Technique: Left: CT. Right: PSMA PET, same axial level, 18F tracer. acquired on Siemens Biograph mCT Flow 20. slice 59 of 435.
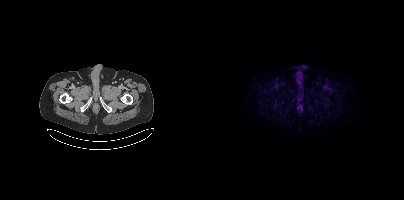
Findings: Negative for PSMA-avid disease on this slice.